modality: PSMA PET/CT | tracer: 68Ga | view: axial | PET matrix: 256×256
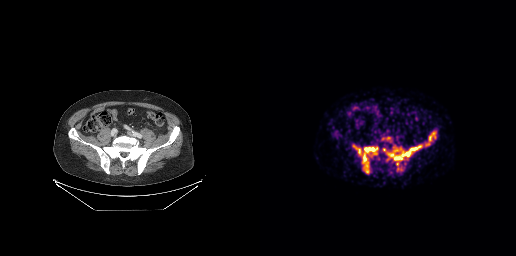
Coordinates are pixels of the whole 516×256 image, on the PET (right) panel. (showing 8 of 10 foci) PSMA-avid tumor lesion bounding boxes (x0,y0,x1,y1): [387,147,417,160]; [363,147,377,167]; [429,132,435,138]; [358,149,360,154]; [394,149,398,151]. Small PSMA-avid foci (2 to 4 PET voxels across) near (center x, center y): (367, 170); (384, 149); (397, 163).